Two-panel axial: CT | PSMA PET, 18F tracer. PET matrix 200×200, 4.1 mm in-plane voxel size.
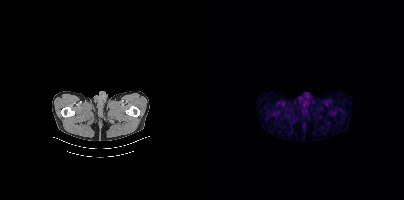
This slice has no annotated PSMA-avid lesion.